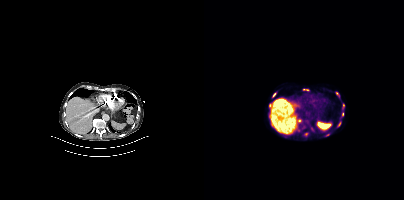
Coordinates are pixels of the whole 404×200 image, on the PET (right) panel. (showing 10 of 11 foci) PSMA-avid tumor lesion bounding boxes (x1, y1, x2, y2): x1=336 y1=92 x2=339 y2=97 | x1=342 y1=103 x2=344 y2=108 | x1=303 y1=89 x2=308 y2=90 | x1=342 y1=112 x2=343 y2=116 | x1=338 y1=122 x2=340 y2=126 | x1=271 y1=124 x2=274 y2=128. Small PSMA-avid foci (2 to 4 PET voxels across) near (center x, center y): (270, 105) | (274, 94) | (306, 134) | (299, 120).